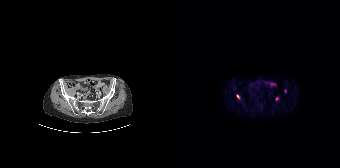
Paired axial CT (left) and PSMA PET (right), 18F tracer. Acquired on Siemens Biograph 64-4R TruePoint.
Coordinates are pixels of the whole 340×168 image, on the PET (right) panel. PSMA-avid tumor lesion bounding boxes:
| # | x0 | y0 | x1 | y1 |
|---|---|---|---|---|
| 1 | 236 | 94 | 239 | 99 |
Small PSMA-avid foci (2 to 4 PET voxels across) near (center x, center y): (277, 98); (285, 91).